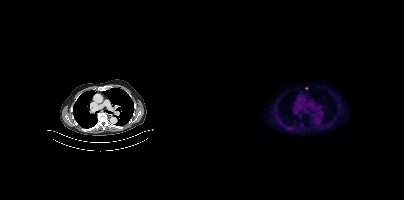
{"modality":"PSMA PET/CT","view":"axial","tracer":"18F","image_size":[404,200],"boxes_on":"pet_panel","coord_format":"x0,y0,x1,y1","lesion_bboxes":[],"small_foci_centers":[[306,88]]}